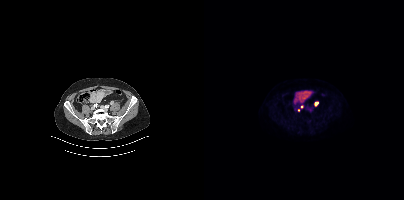
Left: CT. Right: PSMA PET, same axial level, 18F tracer. Acquired on Siemens Biograph mCT Flow 20. Slice position z = -1447 mm. PET matrix 200×200, 4.1 mm in-plane voxel size. Coordinates are pixels of the whole 404×200 image, on the PET (right) panel. (showing 2 of 3 foci) PSMA-avid tumor lesion bounding box (x1, y1, x2, y2): x1=314 y1=101 x2=318 y2=106. Small PSMA-avid focus (2 to 4 PET voxels across) near (center x, center y): (301, 106).